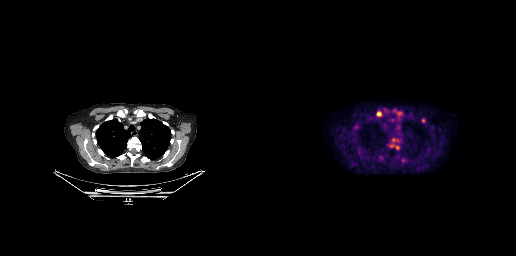
Coordinates are pixels of the whole 516×256 image, on the PET (right) panel. (showing 5 of 6 foci) PSMA-avid tumor lesion bounding box (x0,y0,x1,y1): [377,111,381,116]. Small PSMA-avid foci (2 to 4 PET voxels across) near (center x, center y): (397, 147), (423, 120), (393, 139), (391, 145).